Head region blanked for anonymization (face removed).
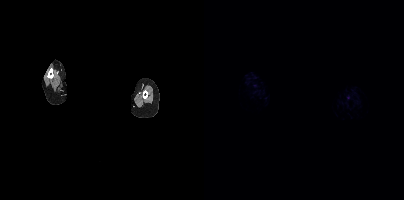
No tumor lesions annotated on this slice.